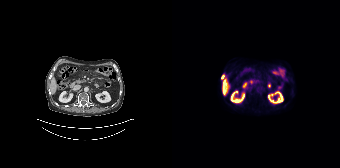
Paired axial CT (left) and PSMA PET (right), 18F tracer. Slice 81 of 165. Coordinates are pixels of the whole 340×168 image, on the PET (right) panel. Small PSMA-avid focus (2 to 4 PET voxels across) near (center x, center y): (222, 76).